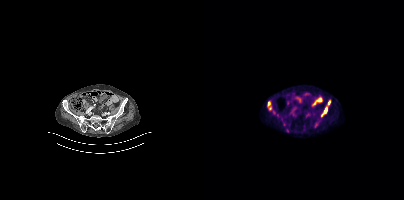
{"modality":"PSMA PET/CT","view":"axial","tracer":"18F-PSMA","image_size":[404,200],"boxes_on":"pet_panel","coord_format":"x0,y0,x1,y1","partial":true,"lesion_bboxes":[[268,101,271,109],[324,107,327,111]],"small_foci_centers":[[329,104]]}